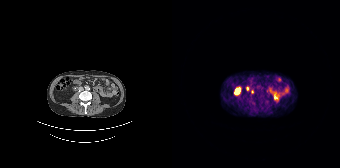
Left: CT. Right: PSMA PET, same axial level, [68Ga]Ga-PSMA-11 tracer. PET matrix 168×168, 4.1 mm in-plane voxel size.
Coordinates are pixels of the whole 340×168 image, on the PET (right) panel. PSMA-avid tumor lesion bounding boxes:
| # | x0 | y0 | x1 | y1 |
|---|---|---|---|---|
| 1 | 246 | 86 | 248 | 90 |
Small PSMA-avid focus (2 to 4 PET voxels across) near (center x, center y): (252, 91).